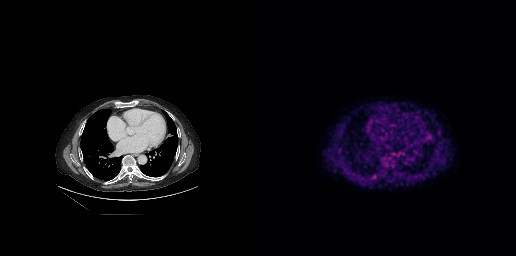
Technique: Two-panel axial: CT | PSMA PET, 18F tracer. PET matrix 256×256, 2.7 mm in-plane voxel size.
Findings: Coordinates are pixels of the whole 516×256 image, on the PET (right) panel. PSMA-avid tumor lesion bounding box (x0, y0)-(x1, y1): (369, 173)-(379, 181).